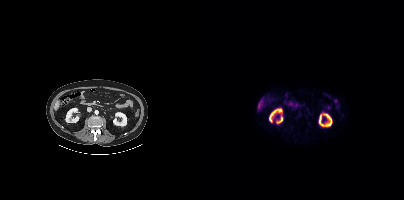
No tumor lesions annotated on this slice.
modality: PSMA PET/CT | tracer: [18F]PSMA-1007 | view: axial